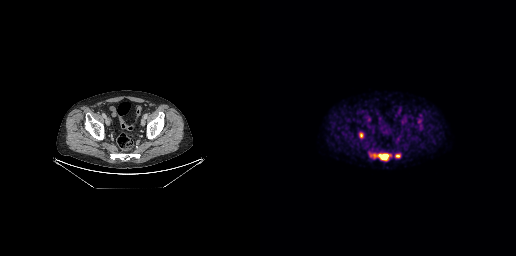
Coordinates are pixels of the whole 516×256 image, on the PET (right) panel. PSMA-avid tumor lesion bounding boxes (x0,y0,x1,y1): [369,153,390,160] [395,154,400,157] [360,133,362,137].